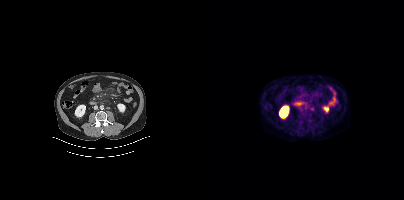
Coordinates are pixels of the whole 404×200 image, on the PET (right) panel. Small PSMA-avid focus (2 to 4 PET voxels across) near (center x, center y): (311, 108). Two-panel axial: CT | PSMA PET, 18F tracer. Slice 157 of 397.